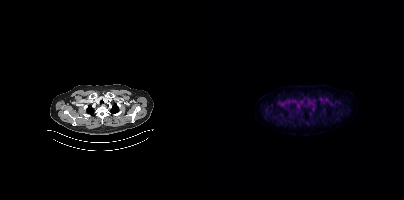
{"modality":"PSMA PET/CT","view":"axial","tracer":"[18F]PSMA-1007","image_size":[404,200],"boxes_on":"pet_panel","coord_format":"x0,y0,x1,y1","lesion_bboxes":[],"small_foci_centers":[[310,113]]}